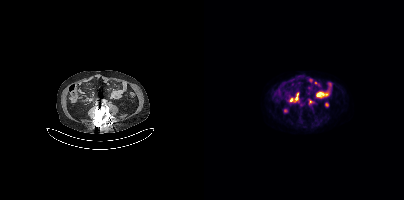
{"modality":"PSMA PET/CT","view":"axial","tracer":"18F-PSMA","image_size":[404,200],"boxes_on":"pet_panel","coord_format":"x0,y0,x1,y1","partial":true,"lesion_bboxes":[],"small_foci_centers":[[310,101],[296,98],[291,100]]}